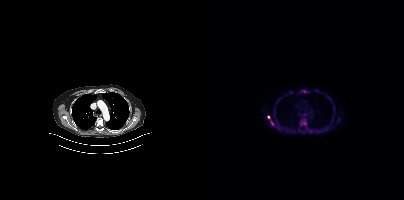
Coordinates are pixels of the whole 404×200 image, on the PET (right) panel. PSMA-avid tumor lesion bounding boxes:
| # | x0 | y0 | x1 | y1 |
|---|---|---|---|---|
| 1 | 300 | 119 | 306 | 125 |
| 2 | 267 | 115 | 273 | 125 |
| 3 | 325 | 126 | 329 | 130 |
Small PSMA-avid focus (2 to 4 PET voxels across) near (center x, center y): (304, 91).
Two-panel axial: CT | PSMA PET, 18F tracer. Acquired on Siemens Biograph mCT Flow 20. Slice position z = -1069 mm.